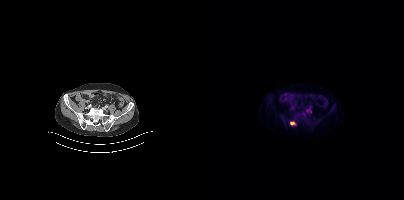
{"modality":"PSMA PET/CT","view":"axial","tracer":"18F-PSMA","image_size":[404,200],"boxes_on":"pet_panel","coord_format":"x0,y0,x1,y1","lesion_bboxes":[[290,121,295,125]]}